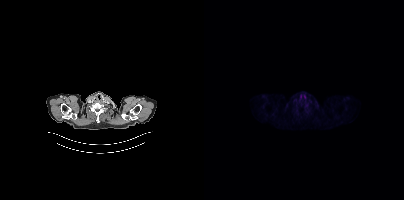
Paired axial CT (left) and PSMA PET (right), 18F-PSMA tracer. Slice position z = -1008 mm. No tumor lesions annotated on this slice.